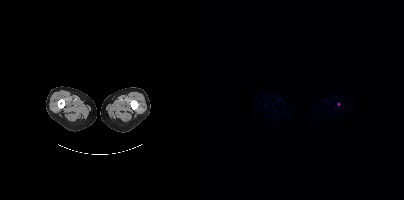
Two-panel axial: CT | PSMA PET, 18F tracer. Acquired on Siemens Biograph mCT Flow 20. Slice 66 of 508. Coordinates are pixels of the whole 404×200 image, on the PET (right) panel. Small PSMA-avid focus (2 to 4 PET voxels across) near (center x, center y): (338, 104).